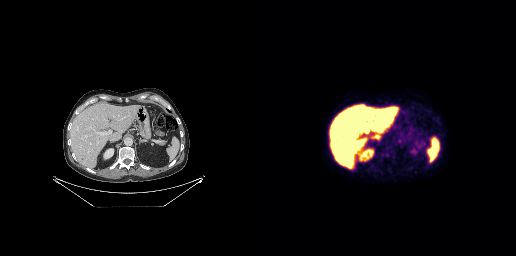
{"modality":"PSMA PET/CT","view":"axial","tracer":"18F","image_size":[516,256],"boxes_on":"pet_panel","coord_format":"x0,y0,x1,y1","psma_avid_lesions":false}